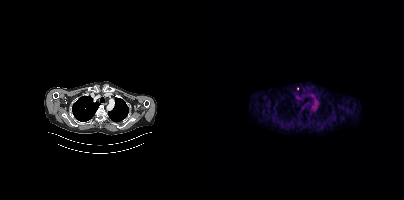
Only PSMA-avid lesion pieces thinner than 2 PET voxels on this slice (not listed).
modality: PSMA PET/CT | tracer: 18F-PSMA | view: axial